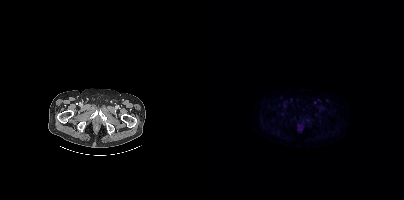
Two-panel axial: CT | PSMA PET, 18F tracer. Slice position z = -1591 mm. Negative for PSMA-avid disease on this slice.